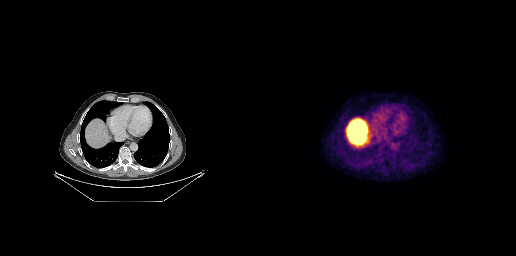
modality: PSMA PET/CT | tracer: 18F-PSMA | view: axial
Negative for PSMA-avid disease on this slice.